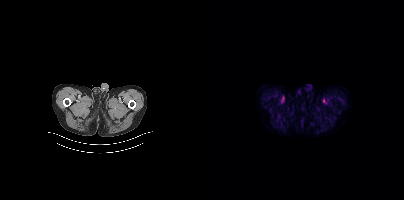
{"modality":"PSMA PET/CT","view":"axial","tracer":"[18F]PSMA-1007","image_size":[404,200],"boxes_on":"pet_panel","coord_format":"x0,y0,x1,y1","psma_avid_lesions":false}